Technique: Two-panel axial: CT | PSMA PET, [18F]PSMA-1007 tracer. PET matrix 200×200, 4.1 mm in-plane voxel size.
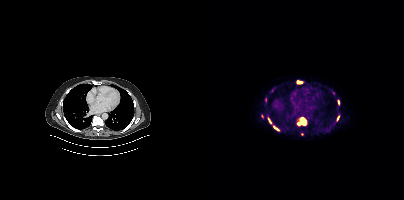
Findings: Coordinates are pixels of the whole 404×200 image, on the PET (right) panel. (showing 7 of 8 foci) PSMA-avid tumor lesion bounding boxes (x1, y1, x2, y2): x1=297 y1=117 x2=307 y2=125 | x1=297 y1=80 x2=302 y2=83 | x1=268 y1=118 x2=271 y2=123 | x1=273 y1=126 x2=277 y2=129 | x1=337 y1=116 x2=339 y2=120 | x1=338 y1=100 x2=339 y2=104. Small PSMA-avid focus (2 to 4 PET voxels across) near (center x, center y): (302, 134).